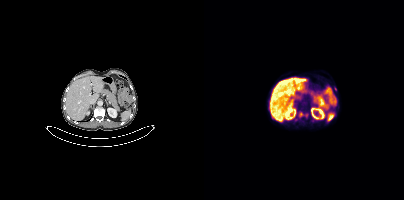
Findings: Coordinates are pixels of the whole 404×200 image, on the PET (right) panel. Small PSMA-avid focus (2 to 4 PET voxels across) near (center x, center y): (301, 114).
Technique: Paired axial CT (left) and PSMA PET (right), [18F]PSMA-1007 tracer.